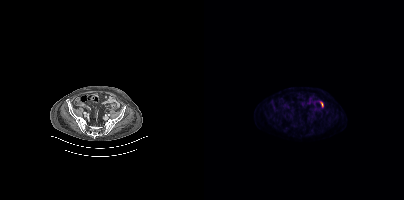
This slice has no annotated PSMA-avid lesion.
modality: PSMA PET/CT | tracer: [18F]PSMA-1007 | view: axial | PET matrix: 200×200